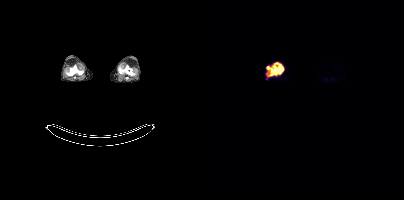
Paired axial CT (left) and PSMA PET (right), 18F-PSMA tracer. Acquired on Siemens Biograph mCT Flow 20. Slice 277 of 963. Coordinates are pixels of the whole 404×200 image, on the PET (right) panel. PSMA-avid tumor lesion bounding box (x0, y0)-(x1, y1): (266, 62)-(283, 76).